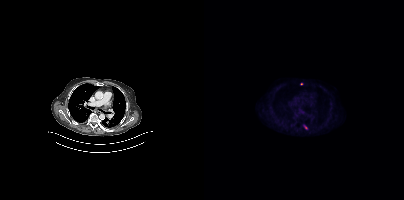
Coordinates are pixels of the whole 404×200 image, on the PET (right) panel. PSMA-avid tumor lesion bounding box (x0, y0)-(x1, y1): (303, 125)-(307, 129). Small PSMA-avid focus (2 to 4 PET voxels across) near (center x, center y): (301, 84).